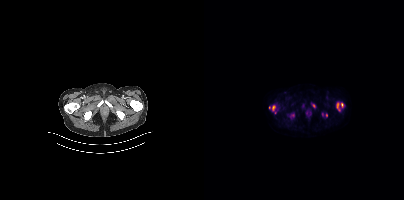
Left: CT. Right: PSMA PET, same axial level, 18F tracer. Slice 58 of 413. PET matrix 200×200, 4.1 mm in-plane voxel size. Coordinates are pixels of the whole 404×200 image, on the PET (right) panel. (showing 7 of 8 foci) PSMA-avid tumor lesion bounding boxes (x1, y1, x2, y2): x1=290 y1=113 x2=294 y2=118; x1=272 y1=106 x2=276 y2=113; x1=336 y1=102 x2=340 y2=110; x1=341 y1=103 x2=343 y2=107. Small PSMA-avid foci (2 to 4 PET voxels across) near (center x, center y): (313, 105); (326, 115); (269, 107).